modality: PSMA PET/CT | tracer: [18F]PSMA-1007 | view: axial | PET matrix: 200×200
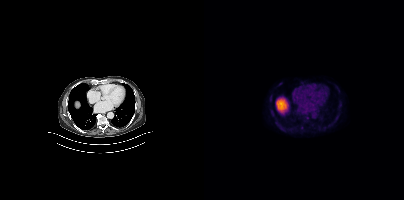
This slice has no annotated PSMA-avid lesion.